Technique: Two-panel axial: CT | PSMA PET, [68Ga]Ga-PSMA-11 tracer. PET matrix 256×256, 2.7 mm in-plane voxel size.
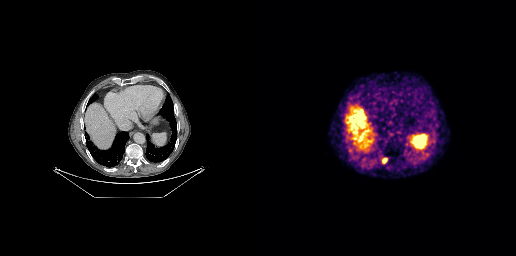
Findings: Coordinates are pixels of the whole 516×256 image, on the PET (right) panel. Small PSMA-avid focus (2 to 4 PET voxels across) near (center x, center y): (384, 160).